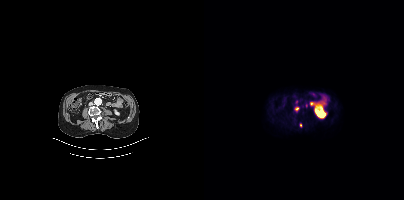
Paired axial CT (left) and PSMA PET (right), [68Ga]Ga-PSMA-11 tracer. Slice 151 of 409. Coordinates are pixels of the whole 404×200 image, on the PET (right) panel. PSMA-avid tumor lesion bounding box (x0, y0)-(x1, y1): (300, 123)-(301, 127). Small PSMA-avid focus (2 to 4 PET voxels across) near (center x, center y): (296, 108).